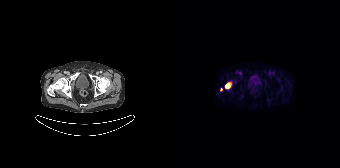
Findings: Coordinates are pixels of the whole 340×168 image, on the PET (right) panel. PSMA-avid tumor lesion bounding box (x1, y1, x2, y2): x1=225 y1=82 x2=231 y2=89. Small PSMA-avid focus (2 to 4 PET voxels across) near (center x, center y): (221, 89).
- Left: CT. Right: PSMA PET, same axial level, [18F]PSMA-1007 tracer